Left: CT. Right: PSMA PET, same axial level, 18F-PSMA tracer. Acquired on Siemens Biograph mCT Flow 20.
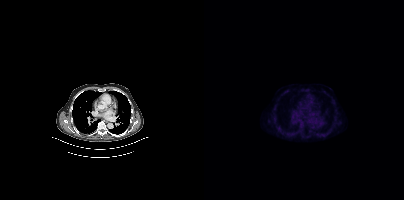
No PSMA-avid tumor lesions on this slice.